Technique: Left: CT. Right: PSMA PET, same axial level, [68Ga]Ga-PSMA-11 tracer. PET matrix 256×256, 2.7 mm in-plane voxel size.
Note: A rectangular block over the head has been blanked out for de-identification.
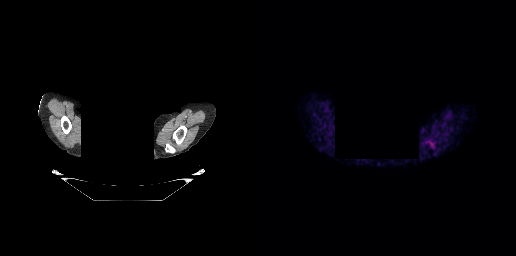
Findings: No tumor lesions annotated on this slice.